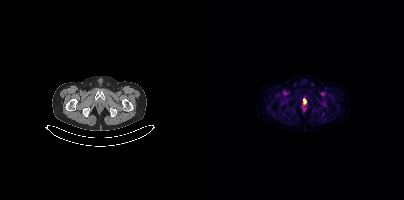
Coordinates are pixels of the whole 404×200 image, on the PET (right) panel. PSMA-avid tumor lesion bounding box (x0, y0)-(x1, y1): (304, 99)-(306, 103).
modality: PSMA PET/CT | tracer: 18F | view: axial | PET matrix: 200×200